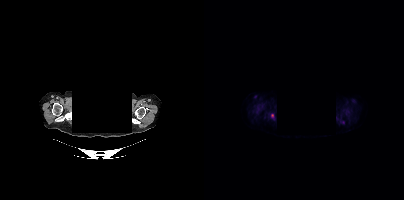
- head region blanked for anonymization (face removed)
- Two-panel axial: CT | PSMA PET, 18F tracer
- acquired on Siemens Biograph mCT Flow 20
Findings: Coordinates are pixels of the whole 404×200 image, on the PET (right) panel. PSMA-avid tumor lesion bounding box (x0,y0,x1,y1): [339,118,343,123]. Small PSMA-avid focus (2 to 4 PET voxels across) near (center x, center y): (272, 115).